modality: PSMA PET/CT | tracer: 18F-PSMA | view: axial
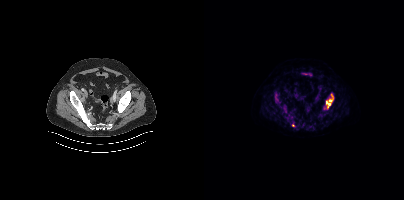
Coordinates are pixels of the whole 404×200 image, on the PET (right) panel. (showing 1 of 2 foci) PSMA-avid tumor lesion bounding box (x0,y0,x1,y1): [326,93,333,108].